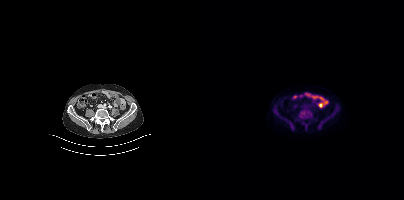
Left: CT. Right: PSMA PET, same axial level, 18F tracer. This slice has no annotated PSMA-avid lesion.